Left: CT. Right: PSMA PET, same axial level, 68Ga-PSMA tracer.
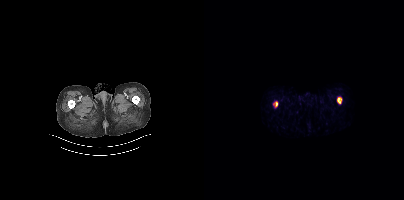
This slice has no annotated PSMA-avid lesion.